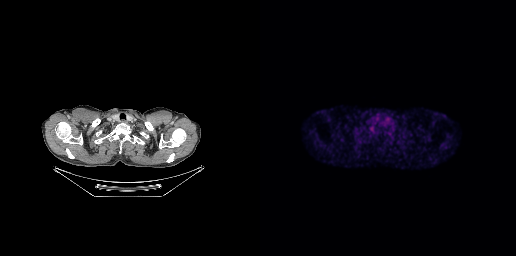
{"image_size":[516,256],"boxes_on":"pet_panel","coord_format":"x0,y0,x1,y1","psma_avid_lesions":false,"modality":"PSMA PET/CT","view":"axial","tracer":"18F"}